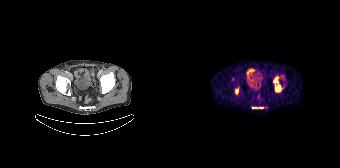
Coordinates are pixels of the whole 340×168 image, on the PET (right) panel. PSMA-avid tumor lesion bounding boxes (x1, y1, x2, y2): x1=273 y1=77 x2=281 y2=91; x1=235 y1=87 x2=239 y2=94; x1=252 y1=107 x2=263 y2=108.